Left: CT. Right: PSMA PET, same axial level, 18F tracer. Slice position z = -940 mm.
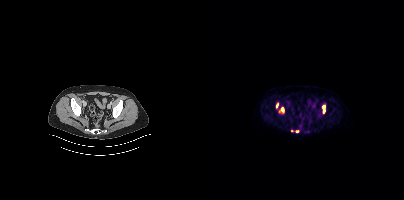
Coordinates are pixels of the whole 404×200 image, on the PET (right) panel. PSMA-avid tumor lesion bounding boxes (x0, y0)-(x1, y1): (322, 105)-(325, 113) / (279, 107)-(284, 112) / (276, 103)-(278, 108). Small PSMA-avid foci (2 to 4 PET voxels across) near (center x, center y): (297, 131) / (291, 130).